Technique: Left: CT. Right: PSMA PET, same axial level, [68Ga]Ga-PSMA-11 tracer.
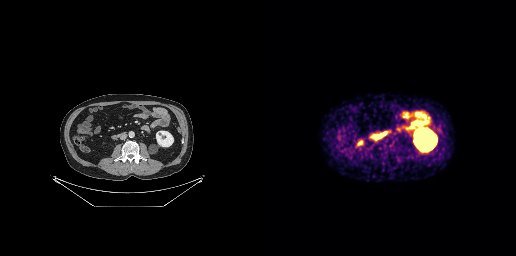
Findings: No tumor lesions annotated on this slice.